modality: PSMA PET/CT | tracer: 18F | view: axial
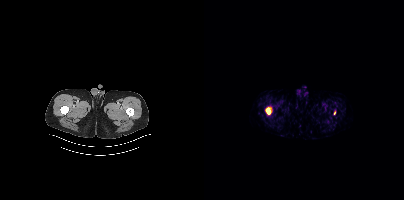
Coordinates are pixels of the whole 404×200 image, on the PET (right) panel. PSMA-avid tumor lesion bounding box (x0,y0,x1,y1): [266,107,270,114]. Small PSMA-avid focus (2 to 4 PET voxels across) near (center x, center y): (334, 113).